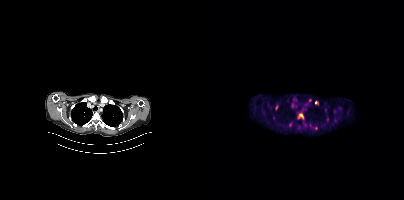
Coordinates are pixels of the whole 404×200 image, on the PET (right) panel. PSMA-avid tumor lesion bounding boxes (partial; 3 more foci not listed):
| # | x0 | y0 | x1 | y1 |
|---|---|---|---|---|
| 1 | 298 | 114 | 303 | 119 |
Small PSMA-avid foci (2 to 4 PET voxels across) near (center x, center y): (316, 102); (316, 128); (276, 107).
Left: CT. Right: PSMA PET, same axial level, [18F]PSMA-1007 tracer. Slice position z = -427 mm.